Two-panel axial: CT | PSMA PET, [68Ga]Ga-PSMA-11 tracer. Acquired on Siemens Biograph mCT Flow 20. Slice 124 of 409. PET matrix 200×200, 4.1 mm in-plane voxel size.
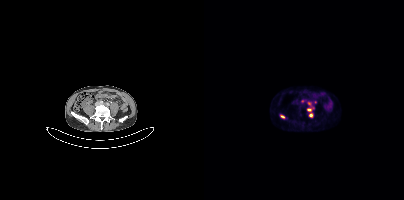
Coordinates are pixels of the whole 404×200 image, on the PET (right) panel. PSMA-avid tumor lesion bounding boxes (x0, y0)-(x1, y1): (307, 102)-(314, 111); (309, 113)-(313, 117); (280, 115)-(284, 118). Small PSMA-avid foci (2 to 4 PET voxels across) near (center x, center y): (302, 100); (315, 101).